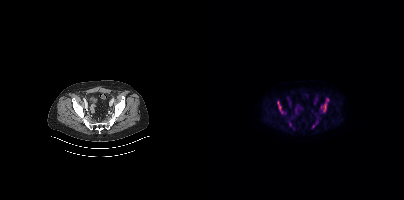
Coordinates are pixels of the whole 404×200 image, on the PET (right) panel. (showing 3 of 5 foci) PSMA-avid tumor lesion bounding boxes (x0, y0)-(x1, y1): (277, 101)-(283, 113) / (324, 103)-(326, 111). Small PSMA-avid focus (2 to 4 PET voxels across) near (center x, center y): (327, 99).